Left: CT. Right: PSMA PET, same axial level, 68Ga-PSMA tracer. Acquired on Siemens Biograph mCT Flow 20. Slice 96 of 397.
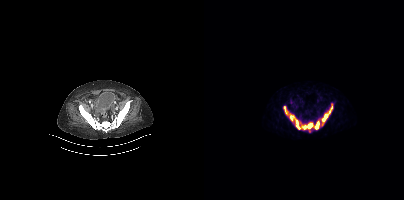
Coordinates are pixels of the whole 404×200 image, on the PET (right) panel. PSMA-avid tumor lesion bounding boxes:
| # | x0 | y0 | x1 | y1 |
|---|---|---|---|---|
| 1 | 297 | 125 | 300 | 129 |
Small PSMA-avid foci (2 to 4 PET voxels across) near (center x, center y): (287, 114); (329, 112); (331, 105).